Technique: Paired axial CT (left) and PSMA PET (right), 18F-PSMA tracer. acquired on GE Discovery 690. slice 144 of 263. PET matrix 256×256, 2.7 mm in-plane voxel size.
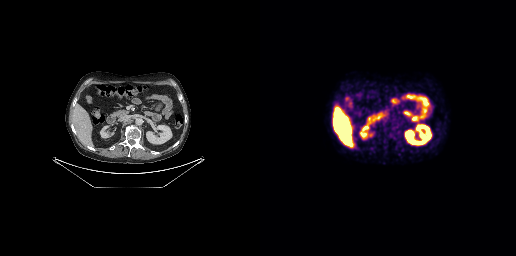
Findings: Negative for PSMA-avid disease on this slice.